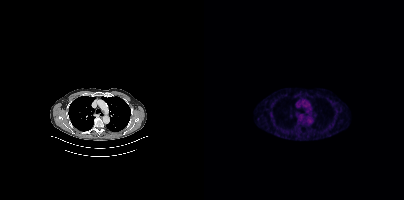
{"modality":"PSMA PET/CT","view":"axial","tracer":"18F-PSMA","image_size":[404,200],"boxes_on":"pet_panel","coord_format":"x0,y0,x1,y1","lesion_bboxes":[],"small_foci_centers":[[271,115]]}